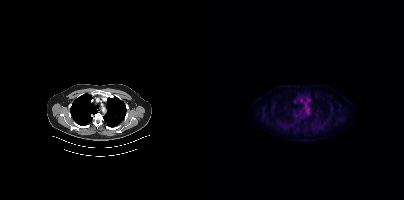
This slice has no annotated PSMA-avid lesion.